Two-panel axial: CT | PSMA PET, 18F-PSMA tracer. Acquired on Siemens Biograph 64-4R TruePoint. Slice 67 of 165. PET matrix 168×168, 4.1 mm in-plane voxel size.
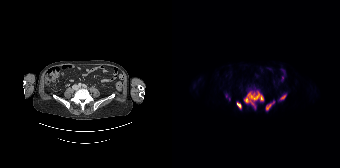
Coordinates are pixels of the whole 340×168 image, on the PET (right) panel. PSMA-avid tumor lesion bounding boxes (x1, y1, x2, y2): x1=244 y1=91 x2=263 y2=108 / x1=266 y1=102 x2=273 y2=110 / x1=237 y1=102 x2=241 y2=108 / x1=281 y1=95 x2=285 y2=99. Small PSMA-avid focus (2 to 4 PET voxels across) near (center x, center y): (226, 95).